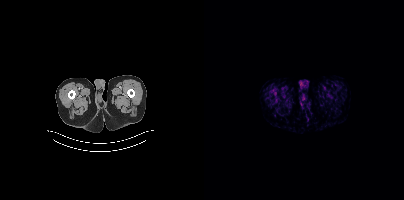
{"modality":"PSMA PET/CT","view":"axial","tracer":"[18F]PSMA-1007","image_size":[404,200],"boxes_on":"pet_panel","coord_format":"x0,y0,x1,y1","psma_avid_lesions":false}